Technique: Paired axial CT (left) and PSMA PET (right), [18F]PSMA-1007 tracer. PET matrix 200×200, 4.1 mm in-plane voxel size.
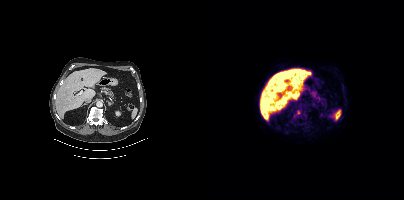
Findings: Coordinates are pixels of the whole 404×200 image, on the PET (right) panel. Small PSMA-avid focus (2 to 4 PET voxels across) near (center x, center y): (298, 112).